Paired axial CT (left) and PSMA PET (right), [18F]PSMA-1007 tracer. Slice 38 of 263. PET matrix 256×256, 2.7 mm in-plane voxel size.
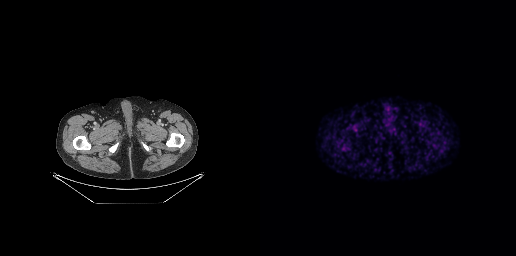
No PSMA-avid tumor lesions on this slice.